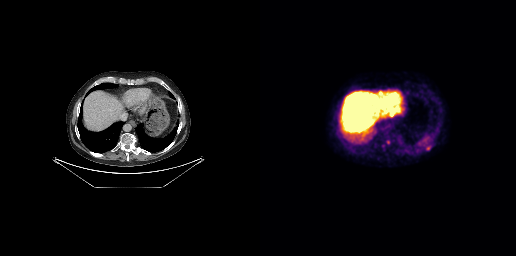
Coordinates are pixels of the whole 516×256 image, on the PET (right) panel. (showing 5 of 6 foci) PSMA-avid tumor lesion bounding boxes (x0, y0)-(x1, y1): (426, 145)-(430, 150) | (381, 102)-(385, 106) | (390, 112)-(393, 116) | (423, 141)-(427, 145). Small PSMA-avid focus (2 to 4 PET voxels across) near (center x, center y): (362, 109).